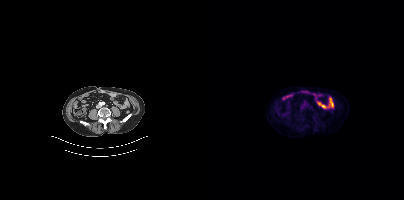
Findings: Negative for PSMA-avid disease on this slice.
- Left: CT. Right: PSMA PET, same axial level, 18F-PSMA tracer
- acquired on Siemens Biograph mCT Flow 20
- slice 127 of 401